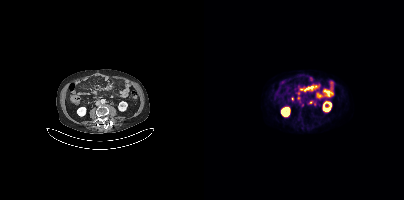
Paired axial CT (left) and PSMA PET (right), 18F-PSMA tracer. Slice 156 of 395. PET matrix 200×200, 4.1 mm in-plane voxel size. Coordinates are pixels of the whole 404×200 image, on the PET (right) panel. (showing 5 of 6 foci) PSMA-avid tumor lesion bounding box (x0, y0)-(x1, y1): (307, 86)-(316, 89). Small PSMA-avid foci (2 to 4 PET voxels across) near (center x, center y): (292, 99) | (311, 102) | (302, 105) | (297, 93).